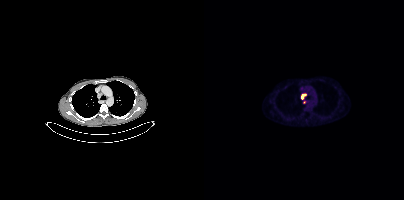
modality: PSMA PET/CT | tracer: 18F | view: axial
Coordinates are pixels of the whole 404×200 image, on the PET (right) panel. (showing 2 of 3 foci) PSMA-avid tumor lesion bounding box (x1, y1, x2, y2): x1=301 y1=94 x2=305 y2=98. Small PSMA-avid focus (2 to 4 PET voxels across) near (center x, center y): (302, 88).